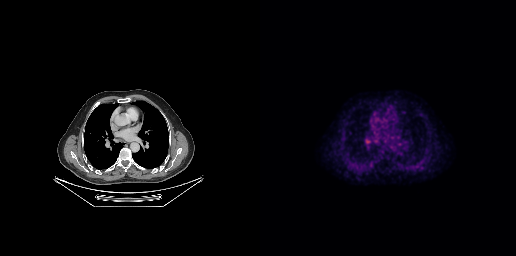
- Paired axial CT (left) and PSMA PET (right), 18F tracer
- slice 179 of 263
- PET matrix 256×256, 2.7 mm in-plane voxel size
Findings: Coordinates are pixels of the whole 516×256 image, on the PET (right) panel. PSMA-avid tumor lesion bounding boxes (x1, y1, x2, y2): x1=366 y1=138 x2=372 y2=144 / x1=374 y1=139 x2=379 y2=144.